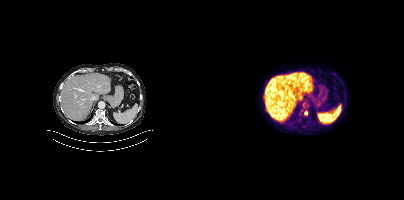
{"image_size":[404,200],"boxes_on":"pet_panel","coord_format":"x0,y0,x1,y1","lesion_bboxes":[[304,111,307,115]],"modality":"PSMA PET/CT","view":"axial","tracer":"[18F]PSMA-1007"}